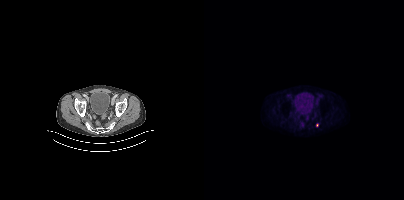
Coordinates are pixels of the whole 404×200 image, on the PET (right) panel. Small PSMA-avid focus (2 to 4 PET voxels across) near (center x, center y): (316, 125).
modality: PSMA PET/CT | tracer: [18F]PSMA-1007 | view: axial